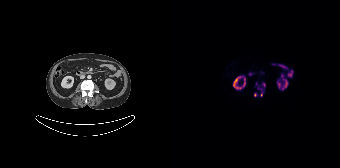
Coordinates are pixels of the whole 340×168 image, on the PET (right) panel. (showing 3 of 6 foci) PSMA-avid tumor lesion bounding box (x0, y0)-(x1, y1): (260, 92)-(262, 96). Small PSMA-avid foci (2 to 4 PET voxels across) near (center x, center y): (255, 94) / (263, 84).